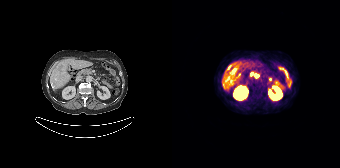
Left: CT. Right: PSMA PET, same axial level, 68Ga tracer. Coordinates are pixels of the whole 340×168 image, on the PET (right) panel. PSMA-avid tumor lesion bounding boxes (x1, y1, x2, y2): x1=232 y1=68 x2=236 y2=72 | x1=227 y1=66 x2=231 y2=69. Small PSMA-avid foci (2 to 4 PET voxels across) near (center x, center y): (227, 78) | (256, 75).